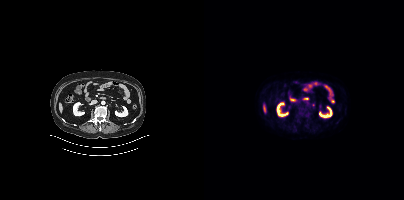
Findings: Only PSMA-avid lesion pieces thinner than 2 PET voxels on this slice (not listed).
- Paired axial CT (left) and PSMA PET (right), [18F]PSMA-1007 tracer
- acquired on Siemens Biograph mCT Flow 20
- slice position z = -661 mm
- PET matrix 200×200, 4.1 mm in-plane voxel size